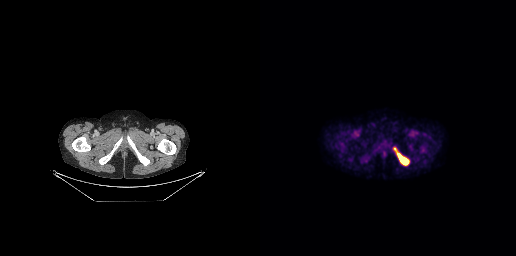
{"modality":"PSMA PET/CT","view":"axial","tracer":"18F-PSMA","image_size":[516,256],"boxes_on":"pet_panel","coord_format":"x0,y0,x1,y1","lesion_bboxes":[[397,152,408,165]],"small_foci_centers":[[394,148]]}